A rectangle over the head was blacked out to remove identifiable facial features.
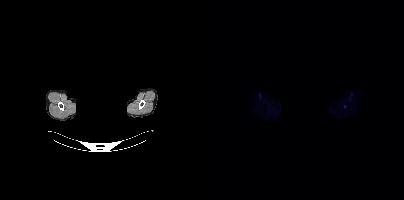
Only PSMA-avid lesion pieces thinner than 2 PET voxels on this slice (not listed).